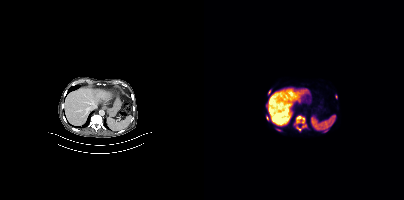
Coordinates are pixels of the whole 404×200 image, on the PET (right) panel. PSMA-avid tumor lesion bounding boxes (partial; 1 more focus not listed):
| # | x0 | y0 | x1 | y1 |
|---|---|---|---|---|
| 1 | 294 | 115 | 306 | 130 |
| 2 | 276 | 128 | 281 | 131 |
Small PSMA-avid foci (2 to 4 PET voxels across) near (center x, center y): (269, 91); (336, 96); (267, 117).
Left: CT. Right: PSMA PET, same axial level, 18F-PSMA tracer. Slice 226 of 387. PET matrix 200×200, 4.1 mm in-plane voxel size.